- Two-panel axial: CT | PSMA PET, [68Ga]Ga-PSMA-11 tracer
- acquired on GE Discovery 690
- slice position z = -687 mm
- PET matrix 256×256, 2.7 mm in-plane voxel size
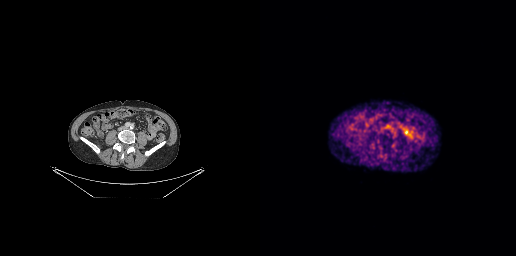
Findings: This slice has no annotated PSMA-avid lesion.